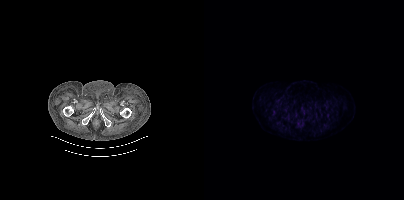
No tumor lesions annotated on this slice. Left: CT. Right: PSMA PET, same axial level, 18F-PSMA tracer. Acquired on Siemens Biograph mCT Flow 20. Slice 31 of 344. PET matrix 200×200, 4.1 mm in-plane voxel size.